Paired axial CT (left) and PSMA PET (right), 18F-PSMA tracer. Acquired on GE Discovery 690. PET matrix 256×256, 2.7 mm in-plane voxel size.
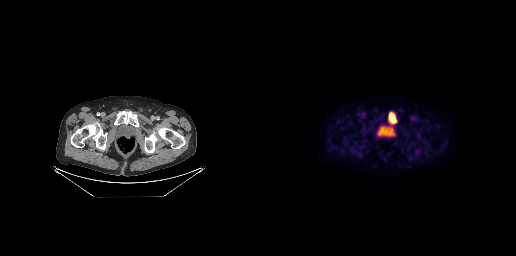
Coordinates are pixels of the whole 516×256 image, on the PET (right) panel. PSMA-avid tumor lesion bounding boxes:
| # | x0 | y0 | x1 | y1 |
|---|---|---|---|---|
| 1 | 389 | 112 | 396 | 123 |